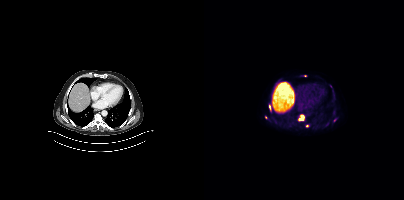
{"modality":"PSMA PET/CT","view":"axial","tracer":"18F-PSMA","image_size":[404,200],"boxes_on":"pet_panel","coord_format":"x0,y0,x1,y1","lesion_bboxes":[[298,114,304,121],[269,105,270,109]],"small_foci_centers":[[307,126],[305,75],[265,117],[334,120]]}